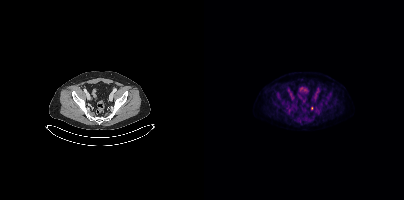
{"modality":"PSMA PET/CT","view":"axial","tracer":"18F","image_size":[404,200],"boxes_on":"pet_panel","coord_format":"x0,y0,x1,y1","lesion_bboxes":[],"small_foci_centers":[[311,108]]}